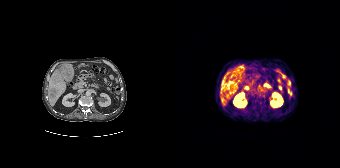
Findings: Coordinates are pixels of the whole 340×168 image, on the PET (right) panel. Small PSMA-avid foci (2 to 4 PET voxels across) near (center x, center y): (223, 85); (230, 82); (242, 67).
Technique: Left: CT. Right: PSMA PET, same axial level, 68Ga tracer. acquired on Siemens Biograph 64-4R TruePoint. slice 108 of 195. PET matrix 168×168, 4.1 mm in-plane voxel size.